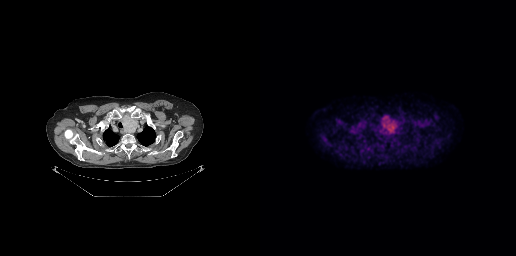
Coordinates are pixels of the whole 516×256 image, on the PET (right) panel. PSMA-avid tumor lesion bounding box (x1, y1, x2, y2): x1=380 y1=115 x2=397 y2=133. Small PSMA-avid focus (2 to 4 PET voxels across) near (center x, center y): (385, 132). Two-panel axial: CT | PSMA PET, 18F tracer.